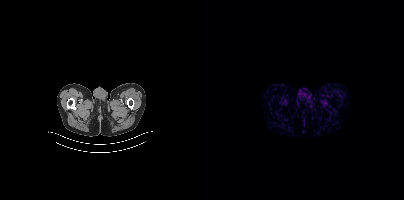
Technique: Left: CT. Right: PSMA PET, same axial level, 68Ga-PSMA tracer. slice 19 of 373. PET matrix 200×200, 4.1 mm in-plane voxel size.
Findings: No PSMA-avid tumor lesions on this slice.